modality: PSMA PET/CT | tracer: [18F]PSMA-1007 | view: axial | PET matrix: 200×200
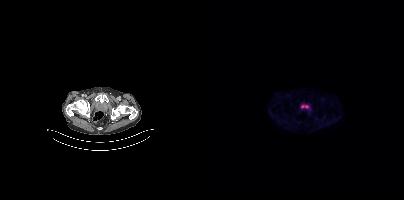
This slice has no annotated PSMA-avid lesion.